Technique: Paired axial CT (left) and PSMA PET (right), 18F-PSMA tracer.
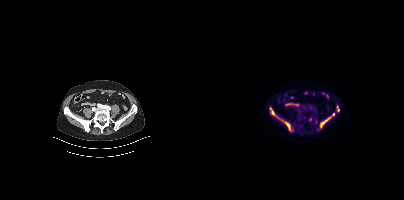
Findings: Coordinates are pixels of the whole 404×200 image, on the PET (right) panel. PSMA-avid tumor lesion bounding boxes (x0, y0)-(x1, y1): (320, 113)-(334, 127) / (282, 120)-(291, 131) / (271, 112)-(279, 118) / (337, 105)-(339, 111) / (309, 117)-(311, 121).